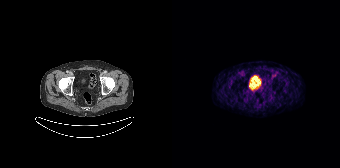
Negative for PSMA-avid disease on this slice.
modality: PSMA PET/CT | tracer: 68Ga | view: axial | PET matrix: 168×168